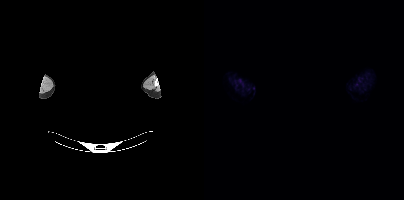
No tumor lesions annotated on this slice. Facial anatomy redacted by setting a rectangular region of the head to black. Left: CT. Right: PSMA PET, same axial level, 18F tracer.